modality: PSMA PET/CT | tracer: [18F]PSMA-1007 | view: axial
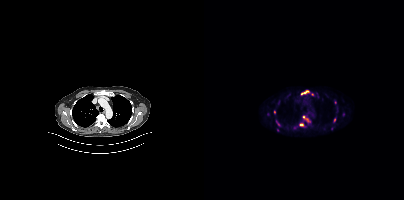
Coordinates are pixels of the whole 404×200 image, on the PET (right) panel. (showing 9 of 13 foci) PSMA-avid tumor lesion bounding boxes (x0, y0)-(x1, y1): (303, 116)-(310, 122); (301, 90)-(309, 94); (299, 123)-(303, 126). Small PSMA-avid foci (2 to 4 PET voxels across) near (center x, center y): (343, 114); (274, 112); (334, 119); (335, 102); (289, 94); (278, 124).